modality: PSMA PET/CT | tracer: [18F]PSMA-1007 | view: axial
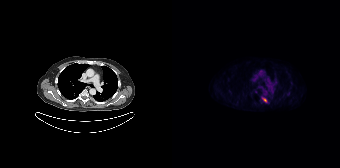
Coordinates are pixels of the whole 340×168 image, on the PET (right) panel. Small PSMA-avid foci (2 to 4 PET voxels across) near (center x, center y): (264, 99); (288, 93).